Two-panel axial: CT | PSMA PET, [18F]PSMA-1007 tracer.
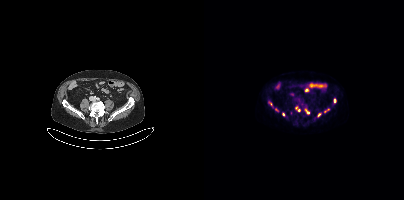
Coordinates are pixels of the whole 404×200 image, on the PET (right) panel. (showing 8 of 9 foci) PSMA-avid tumor lesion bounding boxes (x0,y0,x1,y1): [295,106,299,111] [304,108,309,113] [324,109,329,112]. Small PSMA-avid foci (2 to 4 PET voxels across) near (center x, center y): (334, 100) (283, 114) (319, 115) (271, 104) (276, 109).